Technique: Left: CT. Right: PSMA PET, same axial level, 18F-PSMA tracer. slice position z = -219 mm.
Note: Privacy masking over the head, with the pixels inside a rectangle set to black.
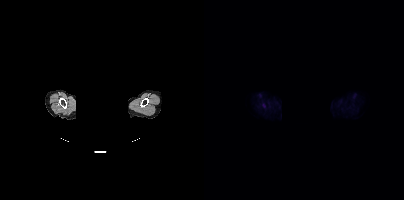
Findings: This slice has no annotated PSMA-avid lesion.